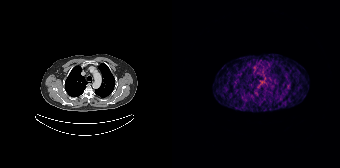
No PSMA-avid tumor lesions on this slice.